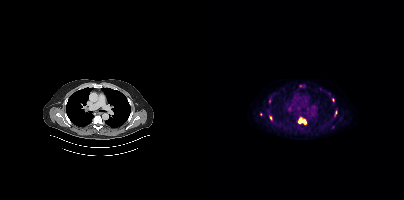
Coordinates are pixels of the whole 404×200 image, on the PET (right) panel. (showing 2 of 5 foci) PSMA-avid tumor lesion bounding box (x1, y1, x2, y2): x1=298 y1=117 x2=306 y2=124. Small PSMA-avid focus (2 to 4 PET voxels across) near (center x, center y): (270, 118).